- Left: CT. Right: PSMA PET, same axial level, 18F tracer
- PET matrix 200×200, 4.1 mm in-plane voxel size
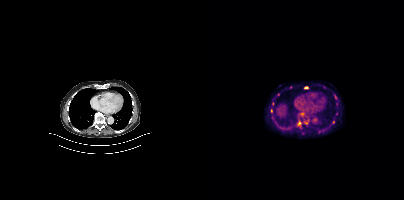
Findings: Coordinates are pixels of the whole 404×200 image, on the PET (right) panel. (showing 7 of 10 foci) Small PSMA-avid foci (2 to 4 PET voxels across) near (center x, center y): (271, 110); (299, 123); (306, 87); (335, 97); (333, 122); (302, 113); (272, 117).